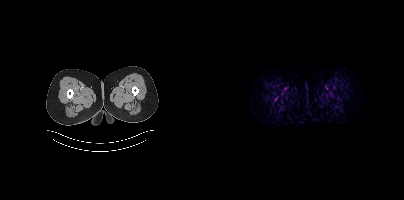
{"modality":"PSMA PET/CT","view":"axial","tracer":"18F-PSMA","image_size":[404,200],"boxes_on":"pet_panel","coord_format":"x0,y0,x1,y1","psma_avid_lesions":false}